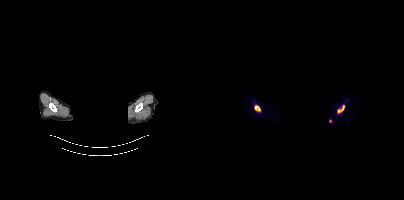
Technique: Two-panel axial: CT | PSMA PET, [68Ga]Ga-PSMA-11 tracer. acquired on Siemens Biograph mCT Flow 20. PET matrix 200×200, 4.1 mm in-plane voxel size.
Note: A rectangle over the head was blacked out to remove identifiable facial features.
Findings: Coordinates are pixels of the whole 404×200 image, on the PET (right) panel. PSMA-avid tumor lesion bounding boxes (x1, y1, x2, y2): x1=337 y1=105 x2=344 y2=113; x1=254 y1=105 x2=260 y2=111. Small PSMA-avid focus (2 to 4 PET voxels across) near (center x, center y): (330, 120).